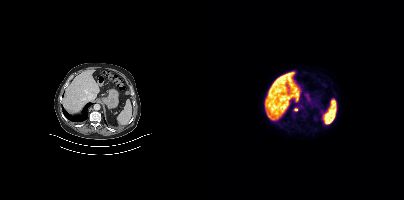
{"modality":"PSMA PET/CT","view":"axial","tracer":"18F-PSMA","image_size":[404,200],"boxes_on":"pet_panel","coord_format":"x0,y0,x1,y1","lesion_bboxes":[],"small_foci_centers":[[295,109]]}